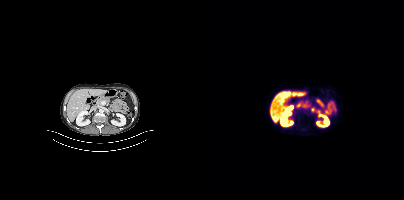
This slice has no annotated PSMA-avid lesion.